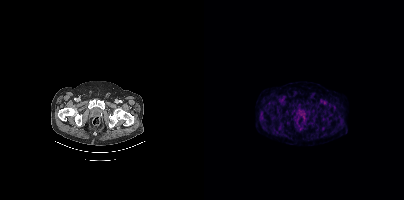
{"image_size":[404,200],"boxes_on":"pet_panel","coord_format":"x0,y0,x1,y1","psma_avid_lesions":false,"modality":"PSMA PET/CT","view":"axial","tracer":"18F-PSMA"}